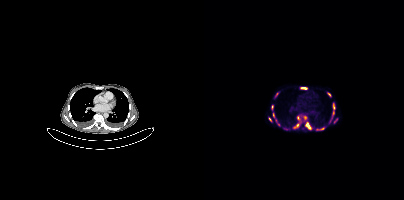
- Two-panel axial: CT | PSMA PET, 68Ga-PSMA tracer
- slice position z = -701 mm
Findings: Coordinates are pixels of the whole 404×200 image, on the PET (right) panel. (showing 12 of 15 foci) PSMA-avid tumor lesion bounding boxes (x0,y0,x1,y1): [305,122,311,129]; [301,87,306,89]; [333,103,334,109]; [294,124,298,127]; [320,128,324,129]. Small PSMA-avid foci (2 to 4 PET voxels across) near (center x, center y): (328, 94); (273, 114); (297, 117); (305, 117); (279, 124); (269, 119); (275, 96).